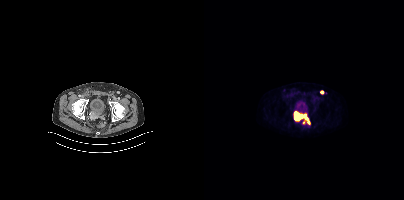
Findings: Coordinates are pixels of the whole 404×200 image, on the PET (right) panel. PSMA-avid tumor lesion bounding box (x0, y0)-(x1, y1): (293, 111)-(310, 124). Small PSMA-avid focus (2 to 4 PET voxels across) near (center x, center y): (321, 91).
- Two-panel axial: CT | PSMA PET, [18F]PSMA-1007 tracer
- PET matrix 200×200, 4.1 mm in-plane voxel size